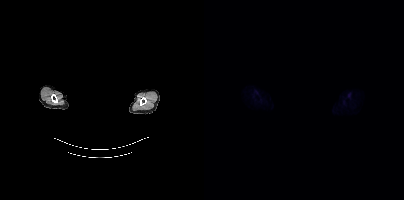
Findings: Negative for PSMA-avid disease on this slice.
- Left: CT. Right: PSMA PET, same axial level, [18F]PSMA-1007 tracer
- acquired on Siemens Biograph mCT Flow 20
- slice position z = -870 mm
- head region blanked for anonymization (face removed)